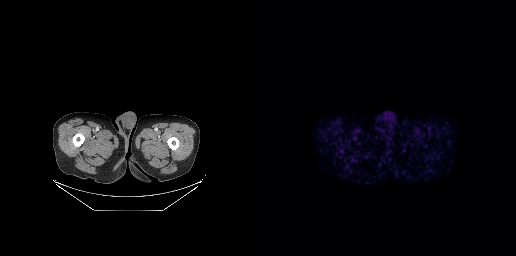
No tumor lesions annotated on this slice. Left: CT. Right: PSMA PET, same axial level, 68Ga-PSMA tracer. Acquired on GE Discovery 690. PET matrix 256×256, 2.7 mm in-plane voxel size.